Head region blanked for anonymization (face removed). Left: CT. Right: PSMA PET, same axial level, [68Ga]Ga-PSMA-11 tracer. PET matrix 256×256, 2.7 mm in-plane voxel size.
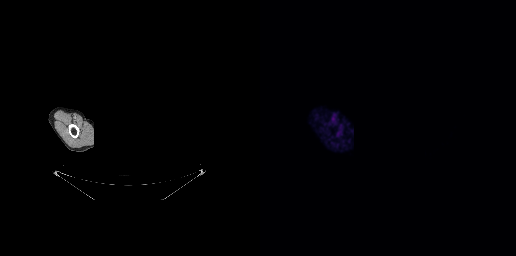
Negative for PSMA-avid disease on this slice.